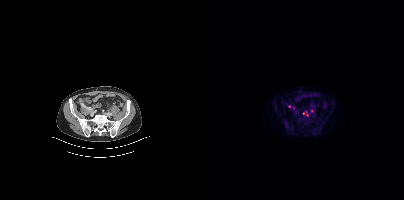
modality: PSMA PET/CT | tracer: 18F | view: axial
Coordinates are pixels of the whole 404×200 image, on the PET (right) panel. (showing 3 of 4 foci) Small PSMA-avid foci (2 to 4 PET voxels across) near (center x, center y): (307, 114) | (311, 110) | (303, 113).